Left: CT. Right: PSMA PET, same axial level, 68Ga tracer. Acquired on Siemens Biograph mCT Flow 20.
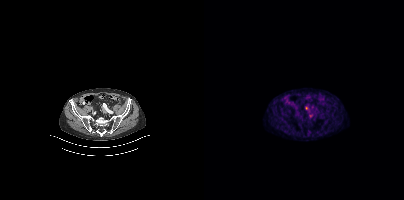
Coordinates are pixels of the whole 404×200 image, on the PET (right) panel. Small PSMA-avid foci (2 to 4 PET voxels across) near (center x, center y): (310, 115); (306, 108).